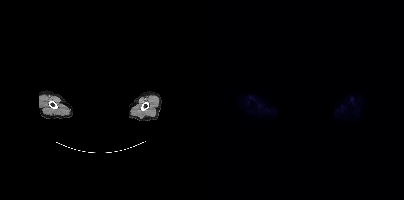
Negative for PSMA-avid disease on this slice. Left: CT. Right: PSMA PET, same axial level, 18F-PSMA tracer. A rectangular block over the head has been blanked out for de-identification.